Technique: Two-panel axial: CT | PSMA PET, [68Ga]Ga-PSMA-11 tracer. slice 103 of 195.
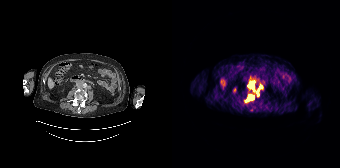
Findings: Coordinates are pixels of the whole 340×168 image, on the PET (right) panel. PSMA-avid tumor lesion bounding boxes (x0,y0,x1,y1): [247,95,254,101], [250,81,254,88], [257,89,258,95]. Small PSMA-avid focus (2 to 4 PET voxels across) near (center x, center y): (261, 86).